- Two-panel axial: CT | PSMA PET, 68Ga-PSMA tracer
- acquired on Siemens Biograph 64-4R TruePoint
- PET matrix 168×168, 4.1 mm in-plane voxel size
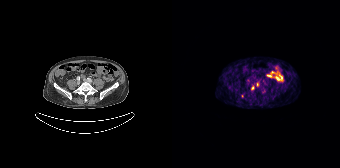
Findings: Coordinates are pixels of the whole 340×168 image, on the PET (right) panel. PSMA-avid tumor lesion bounding boxes (x0, y0)-(x1, y1): (251, 85)-(254, 89) / (257, 82)-(258, 86). Small PSMA-avid foci (2 to 4 PET voxels across) near (center x, center y): (242, 96) / (263, 91).